- Two-panel axial: CT | PSMA PET, [18F]PSMA-1007 tracer
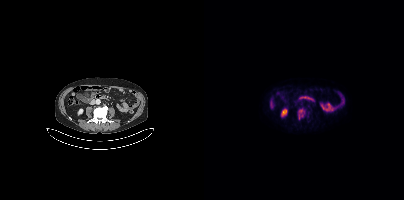
Findings: Coordinates are pixels of the whole 404×200 image, on the PET (right) panel. PSMA-avid tumor lesion bounding box (x0,y0,x1,y1): [298,108,305,119].